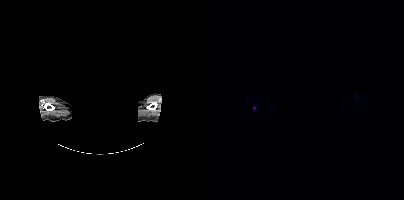
{"modality":"PSMA PET/CT","view":"axial","tracer":"18F","image_size":[404,200],"boxes_on":"pet_panel","coord_format":"x0,y0,x1,y1","deidentification":"face masked with black rectangle","lesion_bboxes":[],"small_foci_centers":[[254,107]]}